Two-panel axial: CT | PSMA PET, [68Ga]Ga-PSMA-11 tracer. Acquired on Siemens Biograph mCT Flow 20. Slice position z = 569 mm.
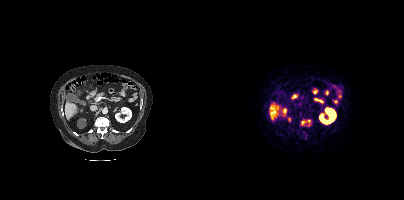
Coordinates are pixels of the whole 404×200 image, on the PET (right) panel. PSMA-avid tumor lesion bounding box (x0, y0)-(x1, y1): (301, 120)-(311, 126).